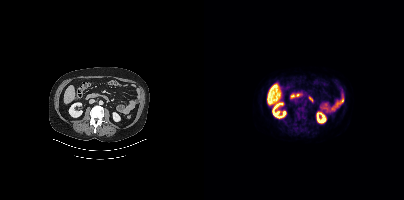
- Left: CT. Right: PSMA PET, same axial level, 18F tracer
- acquired on Siemens Biograph mCT Flow 20
Findings: No tumor lesions annotated on this slice.